- Two-panel axial: CT | PSMA PET, 18F tracer
- acquired on Siemens Biograph mCT Flow 20
- slice 70 of 397
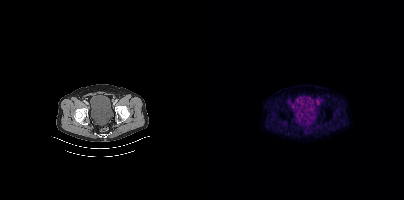
Findings: Coordinates are pixels of the whole 404×200 image, on the PET (right) panel. Small PSMA-avid focus (2 to 4 PET voxels across) near (center x, center y): (317, 101).